Paired axial CT (left) and PSMA PET (right), 18F-PSMA tracer. Acquired on Siemens Biograph mCT Flow 20. Slice 261 of 401. PET matrix 200×200, 4.1 mm in-plane voxel size.
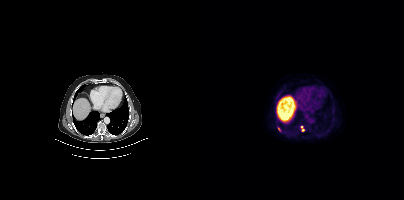
Coordinates are pixels of the whole 404×200 image, on the PET (right) panel. PSMA-avid tumor lesion bounding boxes:
| # | x0 | y0 | x1 | y1 |
|---|---|---|---|---|
| 1 | 301 | 126 | 304 | 131 |
| 2 | 278 | 127 | 280 | 131 |